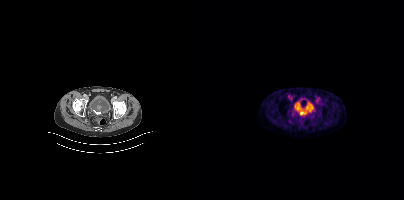
Technique: Paired axial CT (left) and PSMA PET (right), 18F-PSMA tracer.
Findings: Coordinates are pixels of the whole 404×200 image, on the PET (right) panel. PSMA-avid tumor lesion bounding box (x1, y1, x2, y2): x1=300 y1=107 x2=307 y2=114.